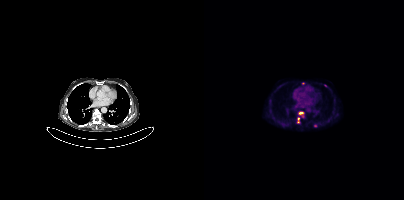
Coordinates are pixels of the whole 404×200 image, on the PET (right) panel. PSMA-avid tumor lesion bounding boxes (x1, y1, x2, y2): x1=297 y1=118 x2=299 y2=123 | x1=299 y1=112 x2=303 y2=114. Small PSMA-avid foci (2 to 4 PET voxels across) near (center x, center y): (315, 125) | (303, 83).